Left: CT. Right: PSMA PET, same axial level, 18F tracer.
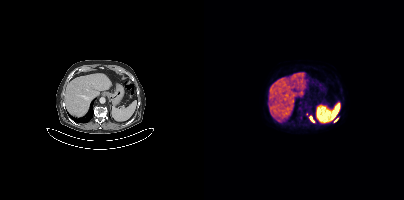
Coordinates are pixels of the whole 404×200 image, on the PET (right) panel. PSMA-avid tumor lesion bounding box (x1, y1, x2, y2): x1=310 y1=116 x2=313 y2=121. Small PSMA-avid focus (2 to 4 PET voxels across) near (center x, center y): (335, 120).